- Two-panel axial: CT | PSMA PET, 68Ga-PSMA tracer
- acquired on Siemens Biograph 64-4R TruePoint
- PET matrix 168×168, 4.1 mm in-plane voxel size
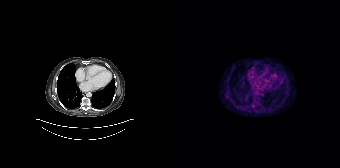
Findings: Coordinates are pixels of the whole 340×168 image, on the PET (right) panel. Small PSMA-avid focus (2 to 4 PET voxels across) near (center x, center y): (253, 106).